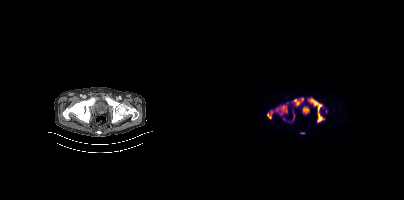
Findings: Coordinates are pixels of the whole 404×200 image, on the PET (right) panel. (showing 4 of 9 foci) PSMA-avid tumor lesion bounding boxes (x0,y0,x1,y1): [309,98,324,122] [275,103,288,115] [267,110,273,118] [293,98,303,105].
Technique: Left: CT. Right: PSMA PET, same axial level, [18F]PSMA-1007 tracer. slice position z = -822 mm.